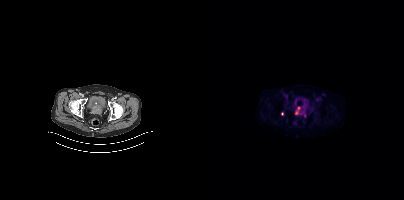
Coordinates are pixels of the whole 404×200 image, on the PET (right) panel. Small PSMA-avid foci (2 to 4 PET voxels across) near (center x, center y): (296, 113); (298, 108); (282, 113).